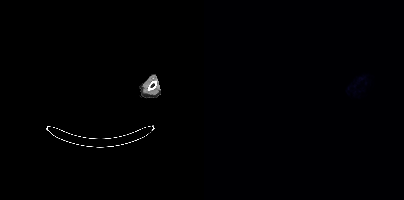
Technique: Paired axial CT (left) and PSMA PET (right), 18F tracer. slice 399 of 409.
Note: Any black rectangle over the head is a privacy mask, not anatomy.
Findings: This slice has no annotated PSMA-avid lesion.